modality: PSMA PET/CT | tracer: [18F]PSMA-1007 | view: axial
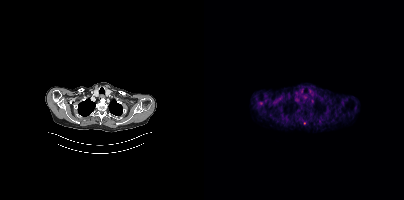
Coordinates are pixels of the whole 404×200 image, on the PET (right) panel. Small PSMA-avid focus (2 to 4 PET voxels across) near (center x, center y): (304, 123).